Paired axial CT (left) and PSMA PET (right), 68Ga-PSMA tracer.
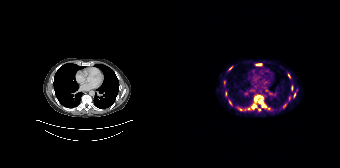
Coordinates are pixels of the whole 340×168 image, on the PET (right) panel. (showing 13 of 15 foci) PSMA-avid tumor lesion bounding boxes (x0,y0,x1,y1): [254,95,266,107]; [251,104,256,109]; [256,64,261,65]; [282,104,286,108]; [288,74,290,78]; [225,91,226,96]. Small PSMA-avid foci (2 to 4 PET voxels across) near (center x, center y): (289, 98); (249, 108); (230, 102); (240, 109); (259, 109); (230, 68); (294, 95).